Technique: Paired axial CT (left) and PSMA PET (right), [18F]PSMA-1007 tracer.
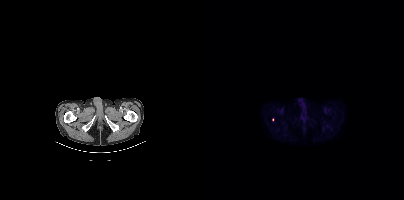
Findings: Only PSMA-avid lesion pieces thinner than 2 PET voxels on this slice (not listed).